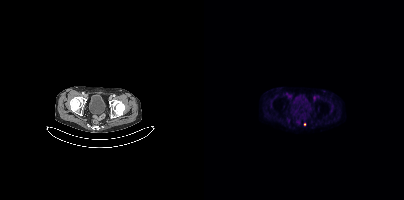
Coordinates are pixels of the whole 404×200 image, on the PET (right) panel. Small PSMA-avid focus (2 to 4 PET voxels across) near (center x, center y): (304, 124). Left: CT. Right: PSMA PET, same axial level, 18F-PSMA tracer. Slice 73 of 397. PET matrix 200×200, 4.1 mm in-plane voxel size.